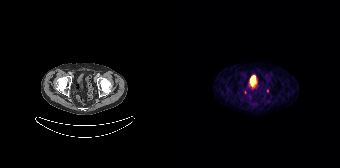
{"modality":"PSMA PET/CT","view":"axial","tracer":"68Ga-PSMA","image_size":[340,168],"boxes_on":"pet_panel","coord_format":"x0,y0,x1,y1","partial":true,"lesion_bboxes":[],"small_foci_centers":[[267,90]]}